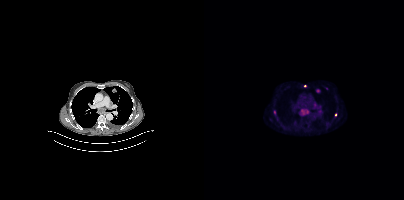
{"modality":"PSMA PET/CT","view":"axial","tracer":"18F","image_size":[404,200],"boxes_on":"pet_panel","coord_format":"x0,y0,x1,y1","partial":true,"lesion_bboxes":[[300,109,309,115],[313,103,317,107]],"small_foci_centers":[[317,90],[335,114],[304,85],[274,111]]}